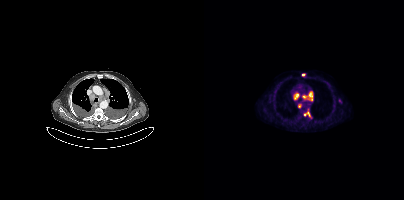
Findings: Coordinates are pixels of the whole 404×200 image, on the PET (right) panel. PSMA-avid tumor lesion bounding boxes (x0,y0,x1,y1): [302,91,312,100]; [294,93,299,99]; [304,111,310,116]. Small PSMA-avid foci (2 to 4 PET voxels across) near (center x, center y): (299, 105); (303, 74); (341, 102).
- Two-panel axial: CT | PSMA PET, [18F]PSMA-1007 tracer
- slice 280 of 381